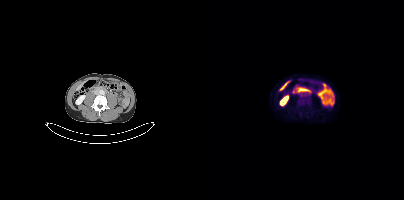
Coordinates are pixels of the whole 404×200 image, on the PET (right) panel. Small PSMA-avid focus (2 to 4 PET voxels across) near (center x, center y): (300, 102).